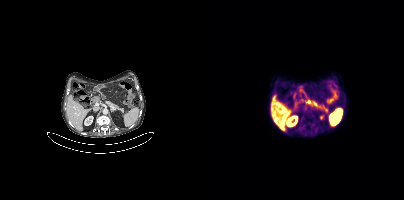
modality: PSMA PET/CT | tracer: 18F-PSMA | view: axial
Coordinates are pixels of the whole 404×200 image, on the PET (right) panel. PSMA-avid tumor lesion bounding boxes (x0, y0)-(x1, y1): (303, 106)-(306, 110) | (301, 117)-(303, 121). Small PSMA-avid foci (2 to 4 PET voxels across) near (center x, center y): (303, 126) | (312, 124).